Technique: Two-panel axial: CT | PSMA PET, 18F tracer. acquired on Siemens Biograph mCT Flow 20. slice position z = -1498 mm. PET matrix 200×200, 4.1 mm in-plane voxel size.
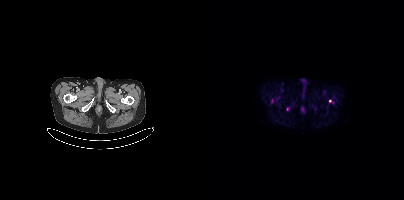
Findings: Coordinates are pixels of the whole 404×200 image, on the PET (right) panel. (showing 2 of 3 foci) Small PSMA-avid foci (2 to 4 PET voxels across) near (center x, center y): (272, 100) | (330, 100).